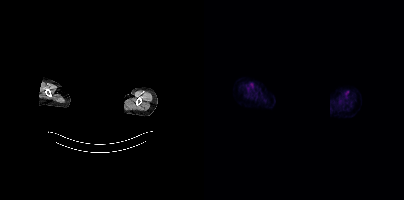
- Two-panel axial: CT | PSMA PET, 18F-PSMA tracer
- acquired on Siemens Biograph mCT Flow 20
- privacy masking over the head, with the pixels inside a rectangle set to black
Findings: This slice has no annotated PSMA-avid lesion.